Technique: Two-panel axial: CT | PSMA PET, [18F]PSMA-1007 tracer. PET matrix 200×200, 4.1 mm in-plane voxel size.
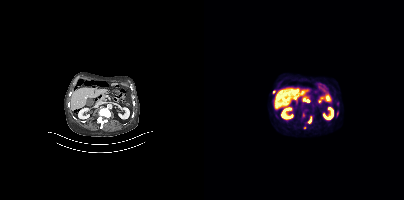
Findings: Coordinates are pixels of the whole 404×200 image, on the PET (right) panel. PSMA-avid tumor lesion bounding box (x0, y0)-(x1, y1): (307, 116)-(312, 123). Small PSMA-avid foci (2 to 4 PET voxels across) near (center x, center y): (274, 91) / (304, 127) / (303, 114).